Technique: Two-panel axial: CT | PSMA PET, [18F]PSMA-1007 tracer. PET matrix 200×200, 4.1 mm in-plane voxel size.
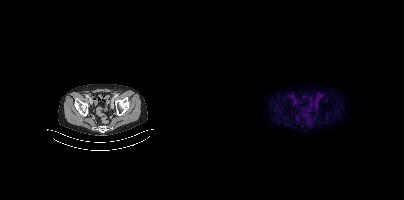
Findings: Coordinates are pixels of the whole 404×200 image, on the PET (right) panel. Small PSMA-avid focus (2 to 4 PET voxels across) near (center x, center y): (326, 114).